modality: PSMA PET/CT | tracer: [18F]PSMA-1007 | view: axial | PET matrix: 200×200
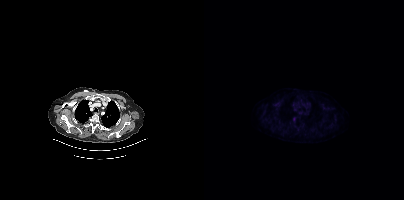
Coordinates are pixels of the whole 404×200 image, on the PET (right) panel. Small PSMA-avid focus (2 to 4 PET voxels across) near (center x, center y): (293, 119).